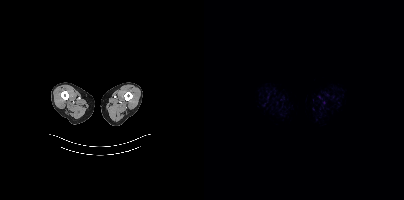
Findings: No PSMA-avid tumor lesions on this slice.
Technique: Paired axial CT (left) and PSMA PET (right), [18F]PSMA-1007 tracer. slice position z = -1072 mm. PET matrix 200×200, 4.1 mm in-plane voxel size.